Face de-identified by blanking a block of the head. Left: CT. Right: PSMA PET, same axial level, 18F-PSMA tracer. Slice position z = -827 mm. PET matrix 200×200, 4.1 mm in-plane voxel size.
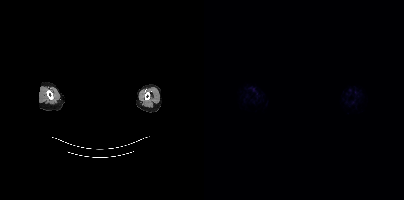
This slice has no annotated PSMA-avid lesion.